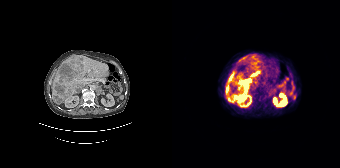
- Paired axial CT (left) and PSMA PET (right), [68Ga]Ga-PSMA-11 tracer
Findings: Coordinates are pixels of the whole 340×168 image, on the PET (right) panel. PSMA-avid tumor lesion bounding boxes (x0, y0)-(x1, y1): (226, 73)-(251, 103) | (251, 67)-(260, 78) | (226, 71)-(234, 91) | (251, 54)-(257, 61) | (240, 57)-(244, 61).